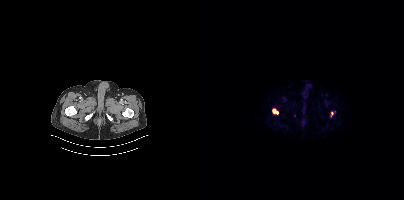
Coordinates are pixels of the whole 404×200 image, on the PET (right) panel. (showing 2 of 3 foci) PSMA-avid tumor lesion bounding boxes (x1, y1, x2, y2): x1=272 y1=108 x2=278 y2=114 | x1=330 y1=111 x2=333 y2=117.
modality: PSMA PET/CT | tracer: 18F-PSMA | view: axial